Left: CT. Right: PSMA PET, same axial level, [18F]PSMA-1007 tracer. Acquired on Siemens Biograph mCT Flow 20.
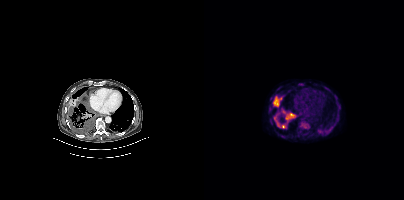
Coordinates are pixels of the whole 404×200 image, on the PET (right) panel. PSMA-avid tumor lesion bounding boxes:
| # | x0 | y0 | x1 | y1 |
|---|---|---|---|---|
| 1 | 281 | 109 | 294 | 121 |
| 2 | 272 | 96 | 281 | 107 |
| 3 | 300 | 121 | 308 | 128 |
| 4 | 274 | 117 | 280 | 127 |
Small PSMA-avid focus (2 to 4 PET voxels across) near (center x, center y): (283, 126).